Two-panel axial: CT | PSMA PET, [18F]PSMA-1007 tracer.
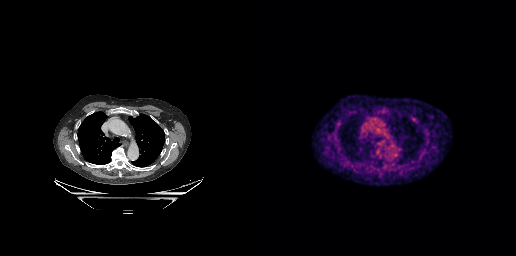
No tumor lesions annotated on this slice.